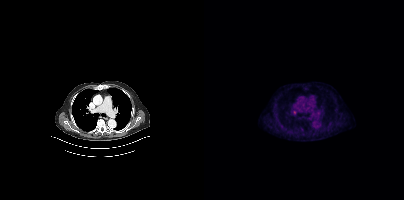
Coordinates are pixels of the whole 404×200 image, on the PET (right) panel. Small PSMA-avid focus (2 to 4 PET voxels across) near (center x, center y): (294, 111). Paired axial CT (left) and PSMA PET (right), [18F]PSMA-1007 tracer. Acquired on Siemens Biograph mCT Flow 20.